Technique: Paired axial CT (left) and PSMA PET (right), 18F tracer. acquired on Siemens Biograph mCT Flow 20. PET matrix 200×200, 4.1 mm in-plane voxel size.
Note: A rectangle over the head was blacked out to remove identifiable facial features.
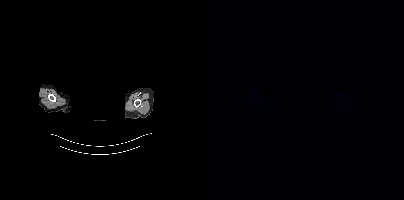
Findings: No PSMA-avid tumor lesions on this slice.